Two-panel axial: CT | PSMA PET, [18F]PSMA-1007 tracer.
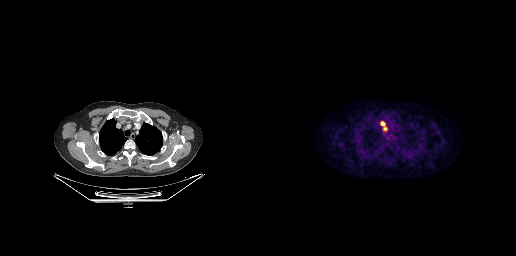
Coordinates are pixels of the whole 516×256 image, on the PET (right) panel. PSMA-avid tumor lesion bounding box (x0,y0,x1,y1): [381,121,384,125]. Small PSMA-avid focus (2 to 4 PET voxels across) near (center x, center y): (385, 128).